Technique: Paired axial CT (left) and PSMA PET (right), 18F tracer. acquired on Siemens Biograph mCT Flow 20. slice position z = -300 mm. PET matrix 200×200, 4.1 mm in-plane voxel size.
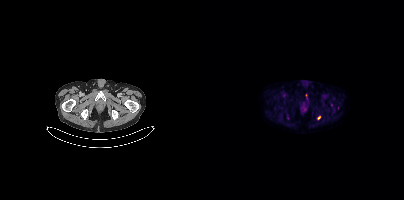
Findings: Coordinates are pixels of the whole 404×200 image, on the PET (right) panel. (showing 1 of 2 foci) Small PSMA-avid focus (2 to 4 PET voxels across) near (center x, center y): (319, 117).